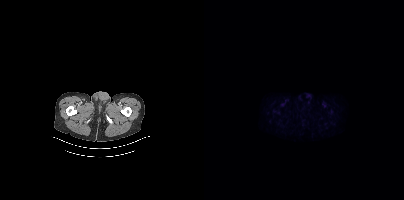
{"image_size":[404,200],"boxes_on":"pet_panel","coord_format":"x0,y0,x1,y1","psma_avid_lesions":false,"modality":"PSMA PET/CT","view":"axial","tracer":"18F"}